modality: PSMA PET/CT | tracer: [18F]PSMA-1007 | view: axial | PET matrix: 200×200
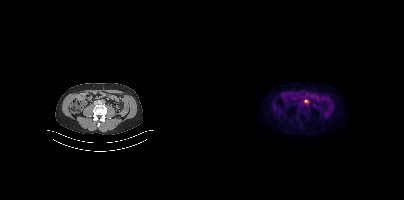
Coordinates are pixels of the whole 404×200 image, on the PET (right) panel. PSMA-avid tumor lesion bounding box (x0, y0)-(x1, y1): (304, 100)-(308, 102).